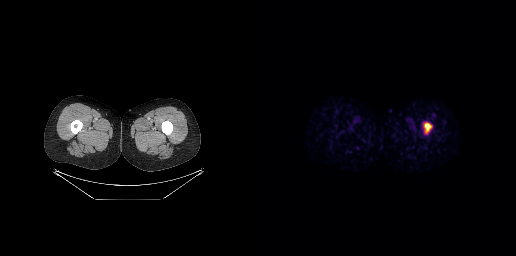
Left: CT. Right: PSMA PET, same axial level, 68Ga-PSMA tracer. Acquired on GE Discovery 690. PET matrix 256×256, 2.7 mm in-plane voxel size. Coordinates are pixels of the whole 516×256 image, on the PET (right) panel. PSMA-avid tumor lesion bounding box (x0,y0,x1,y1): [424,123,431,131].